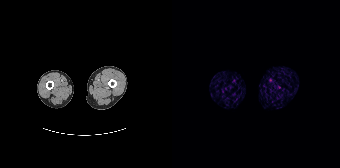
No tumor lesions annotated on this slice.